modality: PSMA PET/CT | tracer: [68Ga]Ga-PSMA-11 | view: axial | PET matrix: 256×256
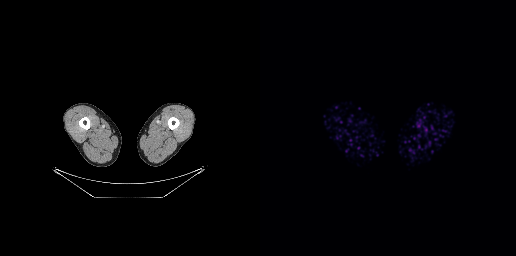
No tumor lesions annotated on this slice.